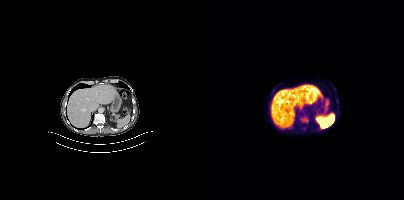
modality: PSMA PET/CT | tracer: 18F-PSMA | view: axial | PET matrix: 200×200
Coordinates are pixels of the whole 404×200 image, on the PET (right) panel. PSMA-avid tumor lesion bounding box (x0,y0,x1,y1): [300,115,307,122].